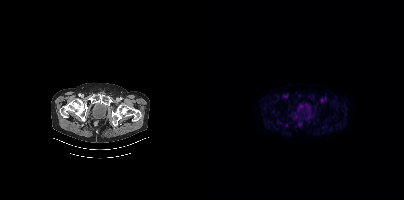
This slice has no annotated PSMA-avid lesion.